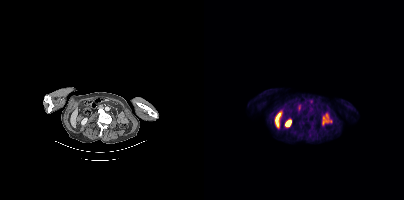
Negative for PSMA-avid disease on this slice. Left: CT. Right: PSMA PET, same axial level, 18F-PSMA tracer. Acquired on Siemens Biograph mCT Flow 20. PET matrix 200×200, 4.1 mm in-plane voxel size.